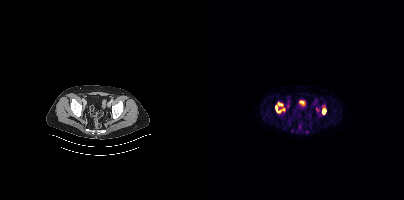
- Two-panel axial: CT | PSMA PET, 18F tracer
- acquired on Siemens Biograph mCT Flow 20
- slice 82 of 444
- PET matrix 200×200, 4.1 mm in-plane voxel size
Findings: Coordinates are pixels of the whole 404×200 image, on the PET (right) panel. PSMA-avid tumor lesion bounding boxes (x0, y0)-(x1, y1): (275, 102)-(284, 113) | (322, 108)-(326, 114).